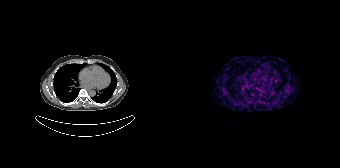
No PSMA-avid tumor lesions on this slice.